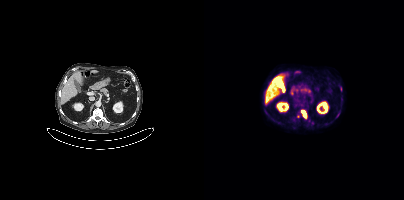
{"modality":"PSMA PET/CT","view":"axial","tracer":"18F","image_size":[404,200],"boxes_on":"pet_panel","coord_format":"x0,y0,x1,y1","partial":true,"lesion_bboxes":[[301,110,306,118]],"small_foci_centers":[[312,123]]}